- Left: CT. Right: PSMA PET, same axial level, 18F-PSMA tracer
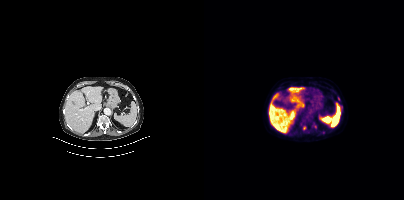
Findings: Coordinates are pixels of the whole 404×200 image, on the PET (right) panel. Small PSMA-avid foci (2 to 4 PET voxels across) near (center x, center y): (338, 98) / (304, 127) / (341, 106).